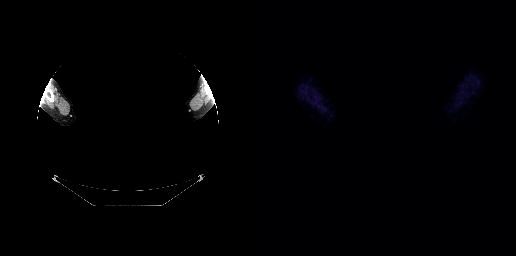
Findings: No PSMA-avid tumor lesions on this slice.
- Paired axial CT (left) and PSMA PET (right), 18F tracer
- acquired on GE Discovery 690
- slice position z = -13 mm
- PET matrix 256×256, 2.7 mm in-plane voxel size
- head region blanked for anonymization (face removed)